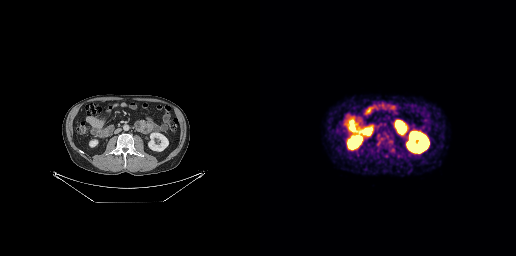
Findings: Coordinates are pixels of the whole 516×256 image, on the PET (right) panel. PSMA-avid tumor lesion bounding boxes (x1, y1, x2, y2): x1=376 y1=135 x2=387 y2=148; x1=389 y1=148 x2=394 y2=152; x1=390 y1=138 x2=394 y2=142.
- Left: CT. Right: PSMA PET, same axial level, 18F-PSMA tracer
- slice position z = -536 mm
- PET matrix 256×256, 2.7 mm in-plane voxel size